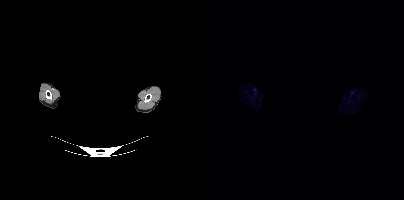
{"modality":"PSMA PET/CT","view":"axial","tracer":"18F-PSMA","image_size":[404,200],"boxes_on":"pet_panel","coord_format":"x0,y0,x1,y1","redaction":"rectangular block over head set to black","psma_avid_lesions":false}